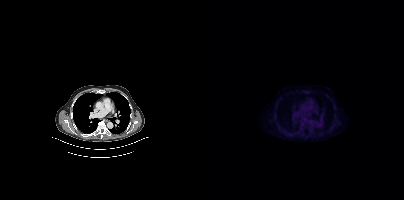
Negative for PSMA-avid disease on this slice. Paired axial CT (left) and PSMA PET (right), [18F]PSMA-1007 tracer. Acquired on Siemens Biograph mCT Flow 20.